Paired axial CT (left) and PSMA PET (right), 68Ga-PSMA tracer. Acquired on Siemens Biograph mCT Flow 20.
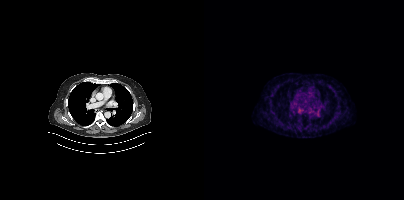
No PSMA-avid tumor lesions on this slice.